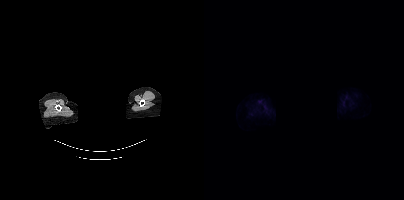
Findings: Negative for PSMA-avid disease on this slice.
- an anonymization step blacked out a rectangle over the head in this scan
- Two-panel axial: CT | PSMA PET, 18F tracer
- slice position z = -900 mm